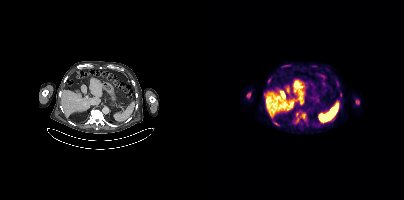
Findings: Coordinates are pixels of the whole 404×200 image, on the PET (right) panel. PSMA-avid tumor lesion bounding boxes (x0,y0,x1,y1): [300,113,305,117] [247,92,250,97] [356,100,359,104] [273,122,279,125] [297,112,298,116]. Small PSMA-avid focus (2 to 4 PET voxels across) near (center x, center y): (340, 93).
- Two-panel axial: CT | PSMA PET, [18F]PSMA-1007 tracer